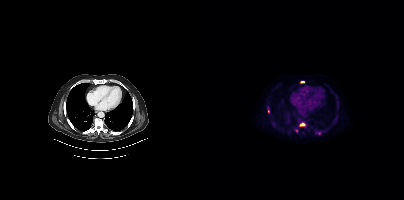
modality: PSMA PET/CT | tracer: 18F | view: axial
Coordinates are pixels of the whole 404×200 image, on the PET (right) panel. (showing 5 of 6 foci) PSMA-avid tumor lesion bounding boxes (x0,y0,x1,y1): [316,131,321,134]; [300,123,304,125]. Small PSMA-avid foci (2 to 4 PET voxels across) near (center x, center y): (296, 130); (302, 81); (268, 111).